modality: PSMA PET/CT | tracer: [68Ga]Ga-PSMA-11 | view: axial | PET matrix: 256×256
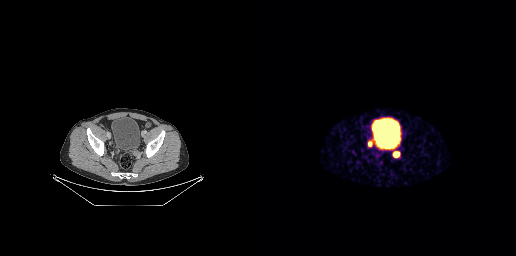
Coordinates are pixels of the whole 516×256 image, on the PET (right) panel. PSMA-avid tumor lesion bounding boxes (x0, y0)-(x1, y1): (393, 151)-(399, 157); (368, 141)-(372, 145); (378, 145)-(382, 147).